Technique: Paired axial CT (left) and PSMA PET (right), 18F-PSMA tracer. acquired on Siemens Biograph mCT Flow 20. slice 227 of 403.
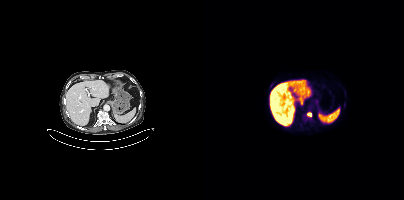
Findings: Coordinates are pixels of the whole 404×200 image, on the PET (right) panel. (showing 4 of 5 foci) PSMA-avid tumor lesion bounding box (x1, y1, x2, y2): x1=270 y1=83 x2=272 y2=87. Small PSMA-avid foci (2 to 4 PET voxels across) near (center x, center y): (309, 115) / (305, 115) / (310, 119).